- Left: CT. Right: PSMA PET, same axial level, 18F-PSMA tracer
- acquired on Siemens Biograph mCT Flow 20
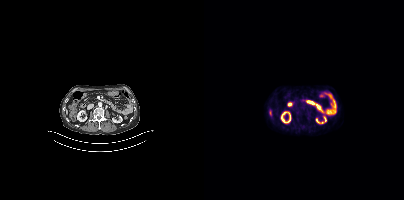
Findings: Only PSMA-avid lesion pieces thinner than 2 PET voxels on this slice (not listed).